Paired axial CT (left) and PSMA PET (right), [68Ga]Ga-PSMA-11 tracer. Slice position z = -1178 mm.
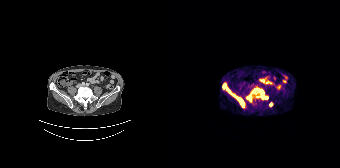
Coordinates are pixels of the whole 340×168 image, on the PET (right) panel. PSMA-avid tumor lesion bounding boxes:
| # | x0 | y0 | x1 | y1 |
|---|---|---|---|---|
| 1 | 258 | 89 | 267 | 98 |
| 2 | 238 | 98 | 244 | 106 |
| 3 | 227 | 88 | 236 | 97 |
| 4 | 247 | 95 | 251 | 101 |
| 5 | 223 | 83 | 226 | 88 |
Small PSMA-avid foci (2 to 4 PET voxels across) near (center x, center y): (271, 104); (253, 90).